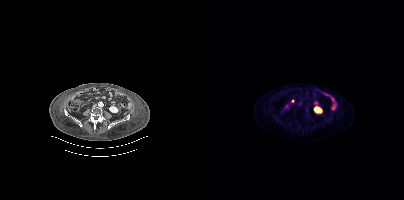
Coordinates are pixels of the whole 404×200 image, on the PET (right) panel. Small PSMA-avid focus (2 to 4 PET voxels across) near (center x, center y): (307, 110). Two-panel axial: CT | PSMA PET, [18F]PSMA-1007 tracer. Slice 122 of 344.